Technique: Left: CT. Right: PSMA PET, same axial level, [18F]PSMA-1007 tracer.
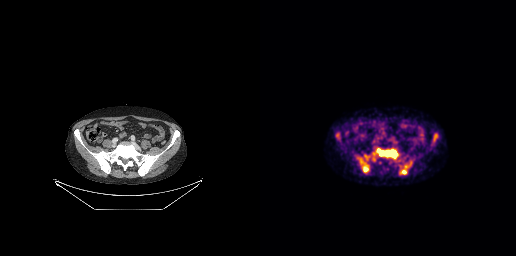
Findings: Coordinates are pixels of the whole 516×256 image, on the PET (right) panel. PSMA-avid tumor lesion bounding boxes (x0,y0,x1,y1): [377,148,399,160], [399,161,412,174], [358,158,369,172], [364,155,375,160]. Small PSMA-avid focus (2 to 4 PET voxels across) near (center x, center y): (399, 160).